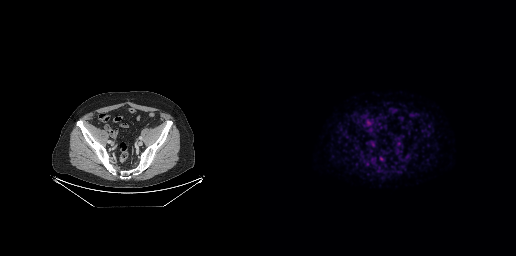
Findings: Coordinates are pixels of the whole 516×256 image, on the PET (right) panel. Small PSMA-avid focus (2 to 4 PET voxels across) near (center x, center y): (398, 143).
Technique: Left: CT. Right: PSMA PET, same axial level, 18F tracer. PET matrix 256×256, 2.7 mm in-plane voxel size.